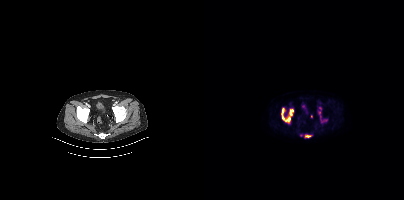
Findings: Coordinates are pixels of the whole 404×200 image, on the PET (right) panel. (showing 3 of 5 foci) PSMA-avid tumor lesion bounding boxes (x0,y0,x1,y1): [281,109,293,122], [305,135,310,137]. Small PSMA-avid focus (2 to 4 PET voxels across) near (center x, center y): (319, 112).
Technique: Left: CT. Right: PSMA PET, same axial level, 18F tracer. slice 56 of 367.